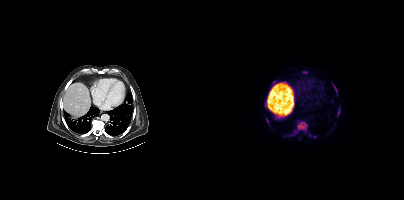
- Left: CT. Right: PSMA PET, same axial level, 18F-PSMA tracer
- slice position z = -1265 mm
Findings: Coordinates are pixels of the whole 404×200 image, on the PET (right) panel. (showing 4 of 5 foci) PSMA-avid tumor lesion bounding boxes (x0, y0)-(x1, y1): (292, 120)-(307, 135) / (333, 85)-(337, 92) / (266, 118)-(269, 123) / (338, 110)-(339, 115).